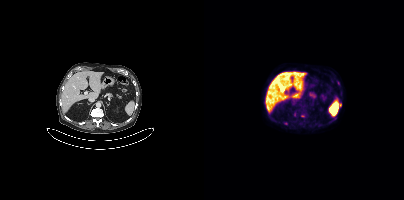
modality: PSMA PET/CT | tracer: 18F-PSMA | view: axial | PET matrix: 200×200
Coordinates are pixels of the whole 404×200 image, on the PET (right) panel. Small PSMA-avid focus (2 to 4 PET voxels across) near (center x, center y): (340, 104).